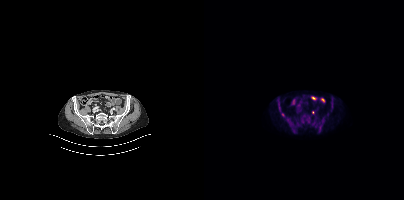
Coordinates are pixels of the whole 404×200 image, on the PET (right) panel. Small PSMA-avid focus (2 to 4 PET voxels across) near (center x, center y): (312, 112). Left: CT. Right: PSMA PET, same axial level, [18F]PSMA-1007 tracer.